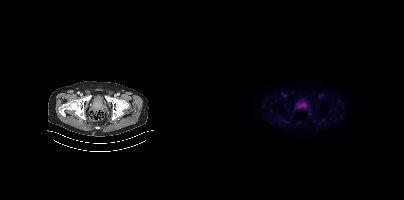
Technique: Left: CT. Right: PSMA PET, same axial level, [18F]PSMA-1007 tracer. slice 65 of 436. PET matrix 200×200, 4.1 mm in-plane voxel size.
Findings: Coordinates are pixels of the whole 404×200 image, on the PET (right) panel. PSMA-avid tumor lesion bounding box (x0, y0)-(x1, y1): (300, 103)-(306, 108).